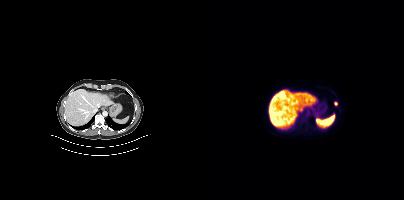
Coordinates are pixels of the whole 404×200 image, on the PET (right) panel. Small PSMA-avid focus (2 to 4 PET voxels across) near (center x, center y): (335, 103).